- Two-panel axial: CT | PSMA PET, 18F-PSMA tracer
- PET matrix 200×200, 4.1 mm in-plane voxel size
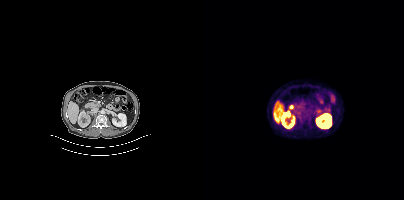
Findings: This slice has no annotated PSMA-avid lesion.